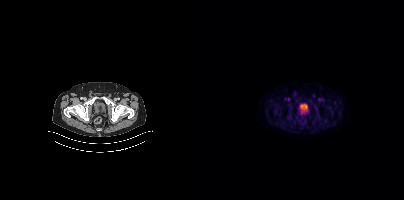
{"modality":"PSMA PET/CT","view":"axial","tracer":"18F-PSMA","image_size":[404,200],"boxes_on":"pet_panel","coord_format":"x0,y0,x1,y1","psma_avid_lesions":false}